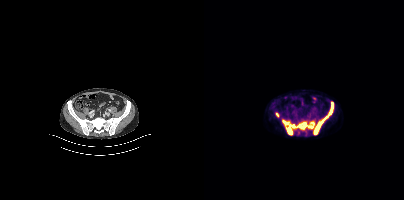
- Paired axial CT (left) and PSMA PET (right), [18F]PSMA-1007 tracer
- slice 110 of 405
- PET matrix 200×200, 4.1 mm in-plane voxel size
Findings: Coordinates are pixels of the whole 404×200 image, on the PET (right) panel. PSMA-avid tumor lesion bounding box (x0,y0,x1,y1): [282,103,333,134]. Small PSMA-avid focus (2 to 4 PET voxels across) near (center x, center y): (277, 114).